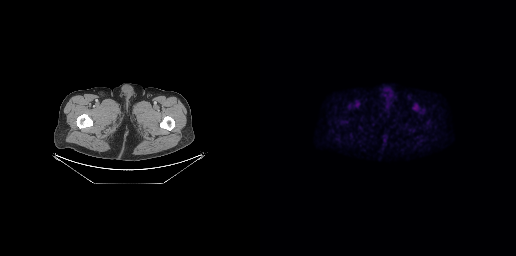
{"modality":"PSMA PET/CT","view":"axial","tracer":"[18F]PSMA-1007","image_size":[516,256],"boxes_on":"pet_panel","coord_format":"x0,y0,x1,y1","psma_avid_lesions":false}